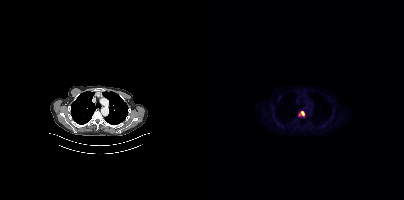
{"modality":"PSMA PET/CT","view":"axial","tracer":"18F-PSMA","image_size":[404,200],"boxes_on":"pet_panel","coord_format":"x0,y0,x1,y1","lesion_bboxes":[[299,111,304,115]]}